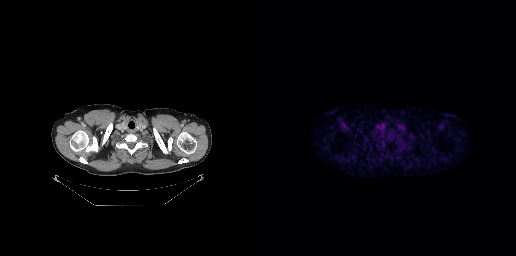
modality: PSMA PET/CT | tracer: 18F-PSMA | view: axial
No tumor lesions annotated on this slice.